Technique: Paired axial CT (left) and PSMA PET (right), 68Ga-PSMA tracer. slice position z = -297 mm. PET matrix 256×256, 2.7 mm in-plane voxel size.
Note: De-identified by setting a rectangular region to black.
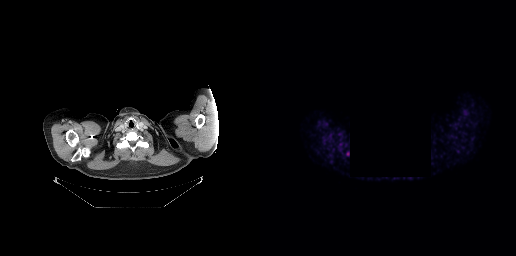
Findings: This slice has no annotated PSMA-avid lesion.